Left: CT. Right: PSMA PET, same axial level, 18F tracer. Slice 299 of 407.
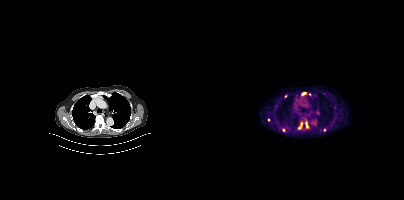
Coordinates are pixels of the whole 404×200 image, on the PET (right) panel. PSMA-avid tumor lesion bounding boxes:
| # | x0 | y0 | x1 | y1 |
|---|---|---|---|---|
| 1 | 298 | 122 | 302 | 129 |
| 2 | 305 | 121 | 308 | 128 |
| 3 | 301 | 92 | 306 | 95 |
Small PSMA-avid foci (2 to 4 PET voxels across) near (center x, center y): (286, 96); (324, 129); (283, 130); (268, 120); (309, 94).